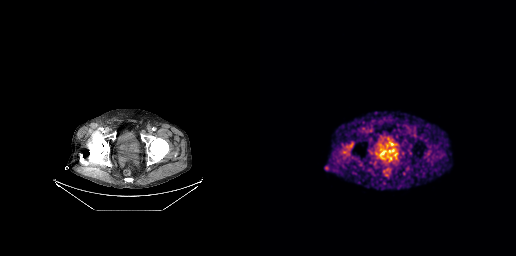
{"modality":"PSMA PET/CT","view":"axial","tracer":"[68Ga]Ga-PSMA-11","image_size":[516,256],"boxes_on":"pet_panel","coord_format":"x0,y0,x1,y1","lesion_bboxes":[[376,148,391,162]]}